Two-panel axial: CT | PSMA PET, 68Ga-PSMA tracer. Slice position z = -1044 mm. PET matrix 200×200, 4.1 mm in-plane voxel size.
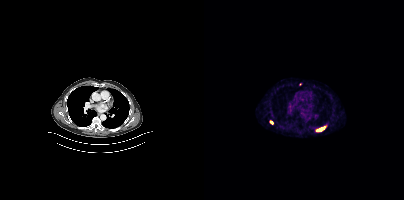
Coordinates are pixels of the whole 404×200 image, on the PET (right) panel. PSMA-avid tumor lesion bounding box (x0,y0,x1,y1): [317,127,324,131]. Small PSMA-avid focus (2 to 4 PET voxels across) near (center x, center y): (271, 122).